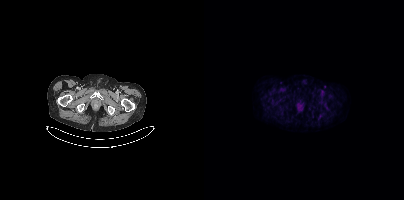
This slice has no annotated PSMA-avid lesion.